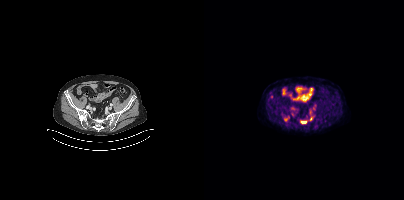
Coordinates are pixels of the whole 404×200 image, on the PET (right) panel. PSMA-avid tumor lesion bounding boxes (x1, y1, x2, y2): x1=309 y1=117 x2=313 y2=121; x1=301 y1=122 x2=306 y2=123. Small PSMA-avid focus (2 to 4 PET voxels across) near (center x, center y): (285, 119).
modality: PSMA PET/CT | tracer: [18F]PSMA-1007 | view: axial | PET matrix: 200×200